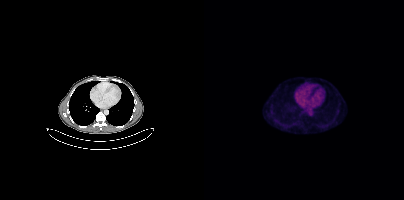
Paired axial CT (left) and PSMA PET (right), [18F]PSMA-1007 tracer. PET matrix 200×200, 4.1 mm in-plane voxel size. No tumor lesions annotated on this slice.